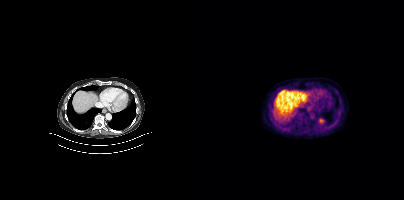
Paired axial CT (left) and PSMA PET (right), [18F]PSMA-1007 tracer. Acquired on Siemens Biograph mCT Flow 20. PET matrix 200×200, 4.1 mm in-plane voxel size. No PSMA-avid tumor lesions on this slice.